Paired axial CT (left) and PSMA PET (right), 18F tracer. PET matrix 200×200, 4.1 mm in-plane voxel size.
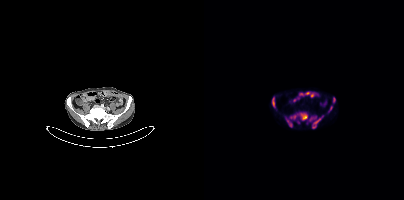
Coordinates are pixels of the whole 404×200 image, on the PET (right) panel. (showing 6 of 7 foci) PSMA-avid tumor lesion bounding boxes (x1, y1, x2, y2): x1=286 y1=112 x2=307 y2=127; x1=312 y1=118 x2=320 y2=128; x1=272 y1=97 x2=275 y2=107; x1=333 y1=97 x2=335 y2=102; x1=328 y1=106 x2=332 y2=111. Small PSMA-avid focus (2 to 4 PET voxels across) near (center x, center y): (311, 119).